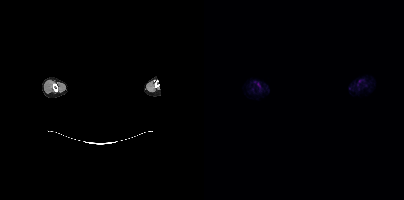
A rectangular block over the head has been blanked out for de-identification. Paired axial CT (left) and PSMA PET (right), 18F tracer. PET matrix 200×200, 4.1 mm in-plane voxel size. No tumor lesions annotated on this slice.